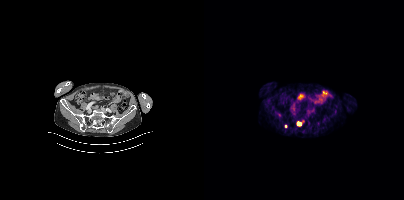
Two-panel axial: CT | PSMA PET, 18F-PSMA tracer. Slice 134 of 427. PET matrix 200×200, 4.1 mm in-plane voxel size. Coordinates are pixels of the whole 404×200 image, on the PET (right) panel. PSMA-avid tumor lesion bounding box (x1, y1, x2, y2): x1=296 y1=120 x2=304 y2=126. Small PSMA-avid focus (2 to 4 PET voxels across) near (center x, center y): (286, 126).